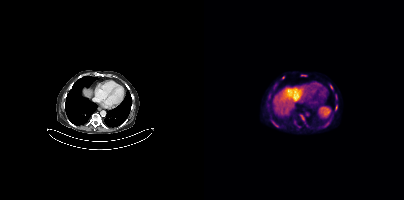
modality: PSMA PET/CT | tracer: 18F-PSMA | view: axial | PET matrix: 200×200
Coordinates are pixels of the whole 404×200 image, on the PET (right) panel. (showing 6 of 7 foci) PSMA-avid tumor lesion bounding boxes (x0,y0,x1,y1): [300,114,304,121] [271,120,278,127] [301,74,306,76] [335,105,337,110]. Small PSMA-avid foci (2 to 4 PET voxels across) near (center x, center y): (283, 77) (331, 87).